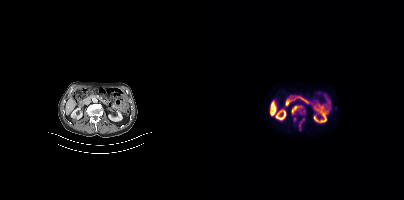
Findings: Coordinates are pixels of the whole 404×200 image, on the PET (right) panel. (showing 3 of 5 foci) PSMA-avid tumor lesion bounding boxes (x1, y1, x2, y2): x1=291 y1=105 x2=302 y2=114 / x1=299 y1=119 x2=304 y2=130. Small PSMA-avid focus (2 to 4 PET voxels across) near (center x, center y): (294, 119).
- Left: CT. Right: PSMA PET, same axial level, 18F tracer
- PET matrix 200×200, 4.1 mm in-plane voxel size